Paired axial CT (left) and PSMA PET (right), [18F]PSMA-1007 tracer. Acquired on Siemens Biograph mCT Flow 20. PET matrix 200×200, 4.1 mm in-plane voxel size.
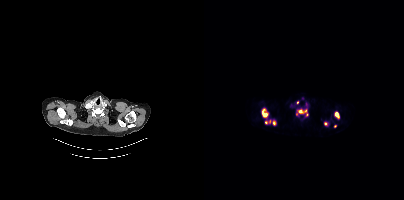
Coordinates are pixels of the whole 404×200 image, on the PET (right) panel. (showing 7 of 8 foci) PSMA-avid tumor lesion bounding boxes (x0, y0)-(x1, y1): (296, 109)-(307, 115) | (262, 109)-(267, 117) | (335, 112)-(339, 118) | (273, 121)-(275, 125). Small PSMA-avid foci (2 to 4 PET voxels across) near (center x, center y): (266, 122) | (325, 123) | (334, 125).